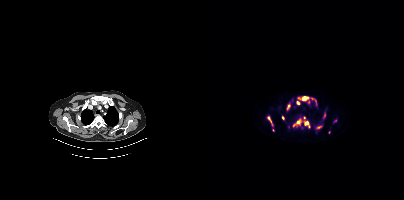
Coordinates are pixels of the whole 404×200 image, on the PET (right) panel. (showing 10 of 15 foci) PSMA-avid tumor lesion bounding boxes (x0,y0,x1,y1): [293,119,301,126] [304,121,309,127] [302,96,308,100] [287,105,289,110] [268,117,271,122] [315,100,316,104]. Small PSMA-avid foci (2 to 4 PET voxels across) near (center x, center y): (283, 117) (298, 102) (319, 127) (304, 117).
modality: PSMA PET/CT | tracer: [18F]PSMA-1007 | view: axial | PET matrix: 200×200